modality: PSMA PET/CT | tracer: 18F-PSMA | view: axial
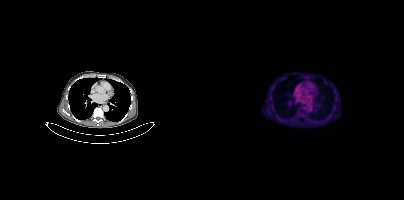
Coordinates are pixels of the whole 404×200 image, on the PET (right) panel. Small PSMA-avid focus (2 to 4 PET voxels across) near (center x, center y): (270, 97).